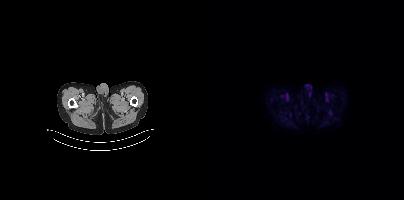
Two-panel axial: CT | PSMA PET, [18F]PSMA-1007 tracer. Acquired on Siemens Biograph mCT Flow 20. No tumor lesions annotated on this slice.